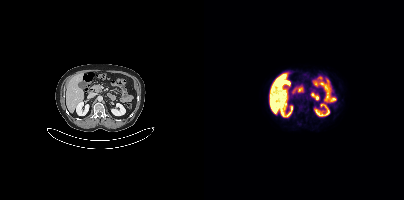
{"image_size":[404,200],"boxes_on":"pet_panel","coord_format":"x0,y0,x1,y1","psma_avid_lesions":false,"modality":"PSMA PET/CT","view":"axial","tracer":"18F"}